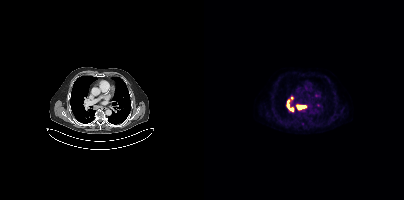
modality: PSMA PET/CT | tracer: [18F]PSMA-1007 | view: axial | PET matrix: 200×200
Coordinates are pixels of the whole 404×200 image, on the PET (right) panel. PSMA-avid tumor lesion bounding box (x0,y0,x1,y1): [297,105,305,109].